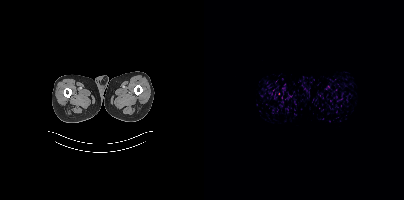
Findings: Negative for PSMA-avid disease on this slice.
- Two-panel axial: CT | PSMA PET, 18F tracer